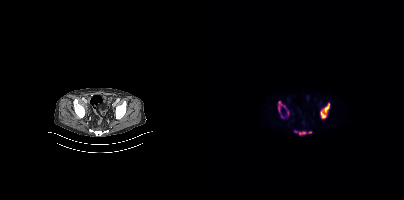
- Two-panel axial: CT | PSMA PET, 18F-PSMA tracer
- PET matrix 200×200, 4.1 mm in-plane voxel size
Findings: Coordinates are pixels of the whole 404×200 image, on the PET (right) panel. (showing 6 of 7 foci) PSMA-avid tumor lesion bounding boxes (x0, y0)-(x1, y1): (320, 103)-(329, 118); (278, 101)-(285, 112); (299, 132)-(305, 134). Small PSMA-avid foci (2 to 4 PET voxels across) near (center x, center y): (281, 116); (310, 132); (295, 131).